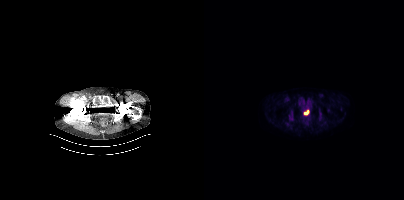
Coordinates are pixels of the whole 404×200 image, on the PET (right) panel. PSMA-avid tumor lesion bounding box (x1, y1, x2, y2): x1=304 y1=110 x2=309 y2=115.